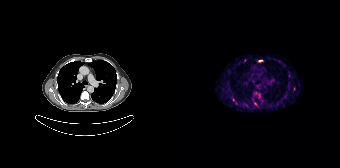
Coordinates are pixels of the whole 340×168 image, on the PET (right) panel. (showing 5 of 7 foci) PSMA-avid tumor lesion bounding box (x0,y0,x1,y1): [288,82,289,88]. Small PSMA-avid foci (2 to 4 PET voxels across) near (center x, center y): (289, 75) (294, 88) (260, 60) (255, 103).
modality: PSMA PET/CT | tracer: 68Ga | view: axial | PET matrix: 168×168